Technique: Paired axial CT (left) and PSMA PET (right), [18F]PSMA-1007 tracer. slice position z = -1430 mm. PET matrix 200×200, 4.1 mm in-plane voxel size.
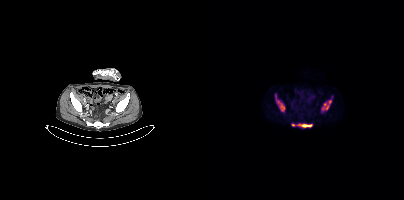
Findings: Coordinates are pixels of the whole 404×200 image, on the PET (right) panel. PSMA-avid tumor lesion bounding boxes (x0, y0)-(x1, y1): (275, 94)-(285, 111) | (291, 123)-(312, 127) | (322, 100)-(331, 110).